Two-panel axial: CT | PSMA PET, [18F]PSMA-1007 tracer. Slice position z = -118 mm. PET matrix 200×200, 4.1 mm in-plane voxel size.
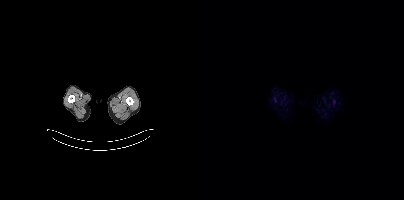
This slice has no annotated PSMA-avid lesion.